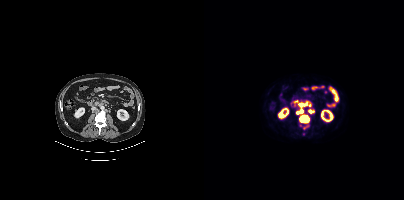
Coordinates are pixels of the whole 404×200 image, on the PET (right) panel. PSMA-avid tumor lesion bounding boxes (x0,y0,x1,y1): [299,115,309,123]; [299,103,310,112]; [309,109,314,113]. Small PSMA-avid focus (2 to 4 PET voxels across) near (center x, center y): (297, 112).